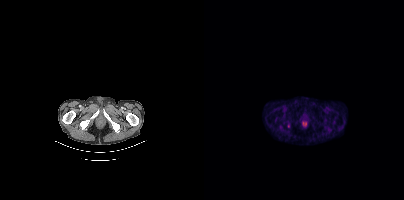
Only PSMA-avid lesion pieces thinner than 2 PET voxels on this slice (not listed). Two-panel axial: CT | PSMA PET, [18F]PSMA-1007 tracer. Acquired on Siemens Biograph mCT Flow 20.